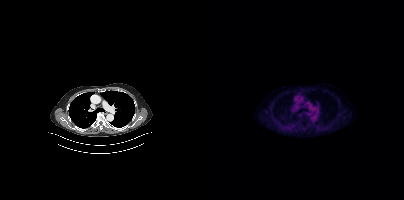
{"modality":"PSMA PET/CT","view":"axial","tracer":"18F","image_size":[404,200],"boxes_on":"pet_panel","coord_format":"x0,y0,x1,y1","psma_avid_lesions":false}